Technique: Two-panel axial: CT | PSMA PET, 18F-PSMA tracer. slice position z = -186 mm.
Note: Face de-identified by blanking a block of the head.
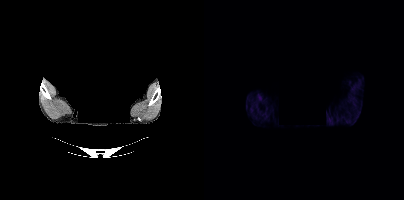
Findings: This slice has no annotated PSMA-avid lesion.